Two-panel axial: CT | PSMA PET, [18F]PSMA-1007 tracer. Slice 311 of 415. PET matrix 200×200, 4.1 mm in-plane voxel size.
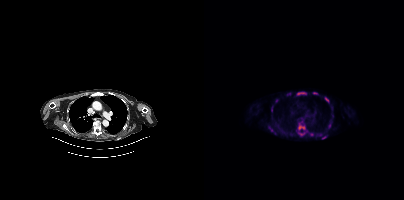
Coordinates are pixels of the whole 404×200 image, on the PET (right) panel. PSMA-avid tumor lesion bounding boxes (partial; 2 more foci not listed):
| # | x0 | y0 | x1 | y1 |
|---|---|---|---|---|
| 1 | 298 | 125 | 305 | 129 |
| 2 | 270 | 129 | 276 | 134 |
| 3 | 325 | 97 | 329 | 102 |
| 4 | 322 | 136 | 326 | 139 |
| 5 | 318 | 133 | 322 | 136 |
| 6 | 313 | 92 | 317 | 94 |
| 7 | 298 | 93 | 304 | 94 |
| 8 | 271 | 107 | 272 | 111 |
| 9 | 300 | 133 | 304 | 135 |
Small PSMA-avid foci (2 to 4 PET voxels across) near (center x, center y): (311, 134); (329, 125); (276, 100).